- Paired axial CT (left) and PSMA PET (right), 18F-PSMA tracer
- slice 88 of 429
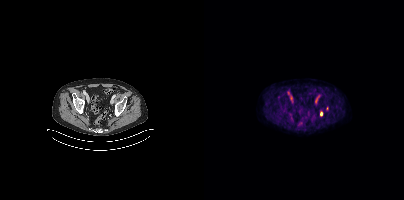
Findings: Coordinates are pixels of the whole 404×200 image, on the PET (right) panel. (showing 1 of 2 foci) Small PSMA-avid focus (2 to 4 PET voxels across) near (center x, center y): (321, 113).